Technique: Paired axial CT (left) and PSMA PET (right), [18F]PSMA-1007 tracer. acquired on Siemens Biograph 64-4R TruePoint.
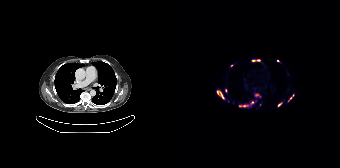
Findings: Coordinates are pixels of the whole 340×168 image, on the PET (right) panel. (showing 10 of 11 foci) PSMA-avid tumor lesion bounding boxes (x1, y1, x2, y2): x1=238 y1=100 x2=256 y2=107 | x1=216 y1=89 x2=225 y2=99 | x1=254 y1=93 x2=261 y2=97 | x1=287 y1=94 x2=294 y2=102 | x1=252 y1=59 x2=260 y2=61 | x1=277 y1=101 x2=282 y2=107. Small PSMA-avid foci (2 to 4 PET voxels across) near (center x, center y): (226, 90) | (278, 61) | (231, 65) | (260, 104).